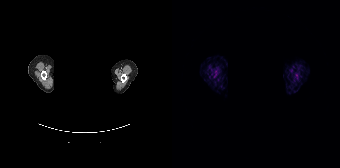
{"modality":"PSMA PET/CT","view":"axial","tracer":"68Ga-PSMA","image_size":[340,168],"boxes_on":"pet_panel","coord_format":"x0,y0,x1,y1","deidentification":"head region blanked (face removed)","psma_avid_lesions":false}